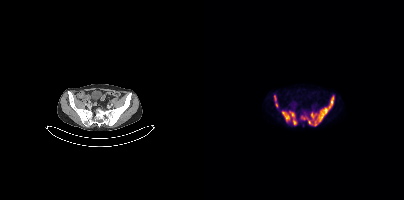
Paired axial CT (left) and PSMA PET (right), 18F-PSMA tracer. Slice position z = -1412 mm. PET matrix 200×200, 4.1 mm in-plane voxel size.
Coordinates are pixels of the whole 404×200 image, on the PET (right) panel. PSMA-avid tumor lesion bounding boxes:
| # | x0 | y0 | x1 | y1 |
|---|---|---|---|---|
| 1 | 301 | 95 | 334 | 126 |
| 2 | 282 | 111 | 296 | 124 |
| 3 | 274 | 95 | 277 | 107 |